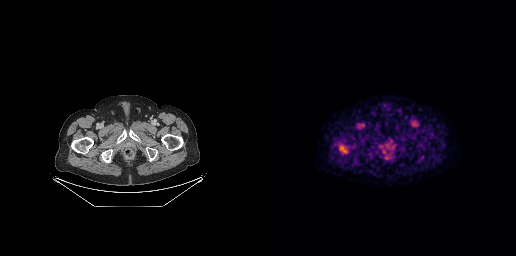
- Two-panel axial: CT | PSMA PET, [18F]PSMA-1007 tracer
- acquired on GE Discovery 690
- PET matrix 256×256, 2.7 mm in-plane voxel size
Findings: Coordinates are pixels of the whole 516×256 image, on the PET (right) panel. PSMA-avid tumor lesion bounding box (x0,y0,x1,y1): [339,144,347,153].